modality: PSMA PET/CT | tracer: 18F-PSMA | view: axial | PET matrix: 168×168
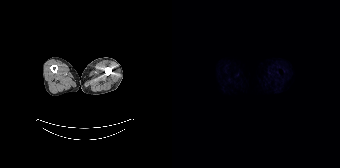
Negative for PSMA-avid disease on this slice.